Paired axial CT (left) and PSMA PET (right), [18F]PSMA-1007 tracer. Acquired on Siemens Biograph mCT Flow 20. Slice position z = 386 mm.
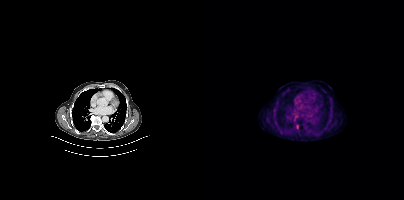
Coordinates are pixels of the whole 404×200 image, on the PET (right) panel. Small PSMA-avid focus (2 to 4 PET voxels across) near (center x, center y): (297, 126).